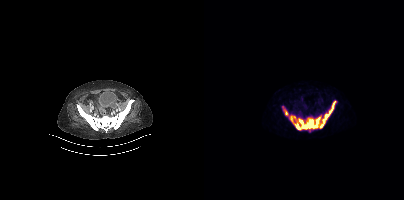
Coordinates are pixels of the whole 404×200 image, on the PET (right) panel. (showing 9 of 10 foci) PSMA-avid tumor lesion bounding boxes (x0,y0,x1,y1): [326,101,336,116], [295,123,302,129], [284,111,291,118], [294,117,302,122], [312,124,317,128], [306,118,310,123]. Small PSMA-avid foci (2 to 4 PET voxels across) near (center x, center y): (318, 118), (312, 121), (282, 107).